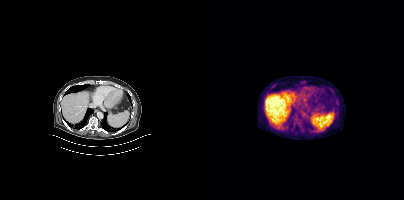
Findings: No tumor lesions annotated on this slice.
Technique: Two-panel axial: CT | PSMA PET, [18F]PSMA-1007 tracer. acquired on Siemens Biograph mCT Flow 20.